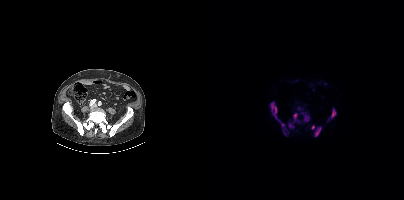
modality: PSMA PET/CT | tracer: [18F]PSMA-1007 | view: axial
Coordinates are pixels of the whole 404×200 image, on the PET (right) panel. (showing 9 of 13 foci) PSMA-avid tumor lesion bounding boxes (x0,y0,x1,y1): [270,102,277,118]; [314,127,321,136]; [330,108,336,118]; [304,113,309,121]; [279,120,286,135]; [293,113,297,121]; [289,123,293,127]; [311,125,314,129]. Small PSMA-avid focus (2 to 4 PET voxels across) near (center x, center y): (299, 108).